Two-panel axial: CT | PSMA PET, 18F tracer. Acquired on Siemens Biograph mCT Flow 20. Slice 288 of 423.
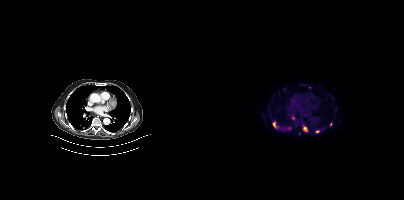
Coordinates are pixels of the whole 404×200 image, on the PET (right) panel. PSMA-avid tumor lesion bounding boxes (partial; 1 more focus not listed):
| # | x0 | y0 | x1 | y1 |
|---|---|---|---|---|
| 1 | 273 | 122 | 278 | 128 |
| 2 | 303 | 127 | 306 | 131 |
Small PSMA-avid foci (2 to 4 PET voxels across) near (center x, center y): (288, 128); (293, 117); (317, 131); (309, 87); (284, 88).